modality: PSMA PET/CT | tracer: [18F]PSMA-1007 | view: axial
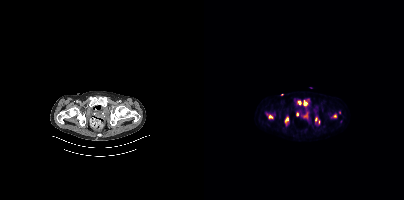
Coordinates are pixels of the whole 404×200 image, on the PET (right) panel. (showing 7 of 8 foci) PSMA-avid tumor lesion bounding boxes (x1, y1, x2, y2): x1=303 y1=100 x2=307 y2=105; x1=285 y1=117 x2=288 y2=123. Small PSMA-avid foci (2 to 4 PET voxels across) near (center x, center y): (299, 102); (270, 116); (316, 119); (335, 116); (297, 113).